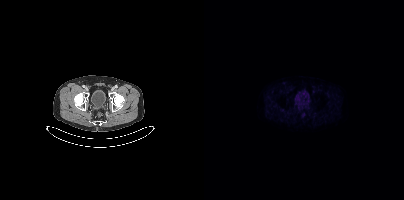
{"modality":"PSMA PET/CT","view":"axial","tracer":"18F-PSMA","image_size":[404,200],"boxes_on":"pet_panel","coord_format":"x0,y0,x1,y1","psma_avid_lesions":false}